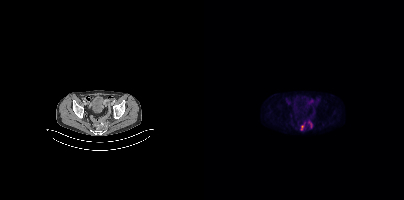
Coordinates are pixels of the whole 404×200 image, on the PET (right) panel. PSMA-avid tumor lesion bounding boxes (x1, y1, x2, y2): x1=300 y1=123 x2=304 y2=130 | x1=308 y1=121 x2=312 y2=127. Two-panel axial: CT | PSMA PET, 18F-PSMA tracer. PET matrix 200×200, 4.1 mm in-plane voxel size.